modality: PSMA PET/CT | tracer: 18F | view: axial
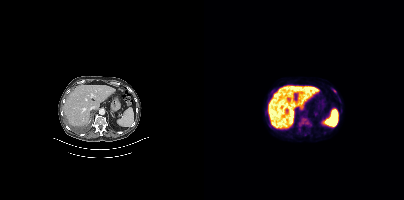
Coordinates are pixels of the whole 404×200 image, on the PET (right) panel. (showing 1 of 2 foci) PSMA-avid tumor lesion bounding box (x0,y0,x1,y1): [302,118,308,125].